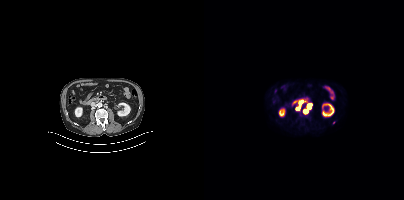
{"modality":"PSMA PET/CT","view":"axial","tracer":"[18F]PSMA-1007","image_size":[404,200],"boxes_on":"pet_panel","coord_format":"x0,y0,x1,y1","lesion_bboxes":[[307,104,311,108],[304,109,307,113],[299,101,302,106]],"small_foci_centers":[[297,108],[333,122]]}